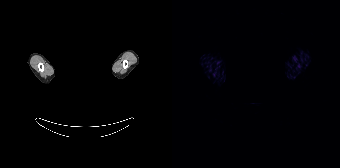
Findings: This slice has no annotated PSMA-avid lesion.
Technique: Paired axial CT (left) and PSMA PET (right), 68Ga tracer. PET matrix 168×168, 4.1 mm in-plane voxel size.
Note: The face region was removed for patient privacy by blanking a rectangle over the head.